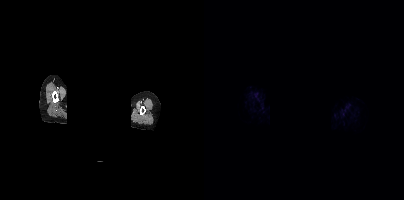
modality: PSMA PET/CT | tracer: 68Ga-PSMA | view: axial | PET matrix: 200×200 | redaction: head region blacked out before release
No tumor lesions annotated on this slice.